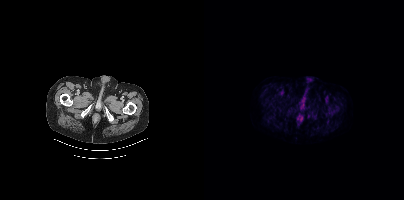
No PSMA-avid tumor lesions on this slice. Left: CT. Right: PSMA PET, same axial level, [18F]PSMA-1007 tracer. Slice 48 of 462.